Technique: Paired axial CT (left) and PSMA PET (right), [18F]PSMA-1007 tracer. slice 676 of 963.
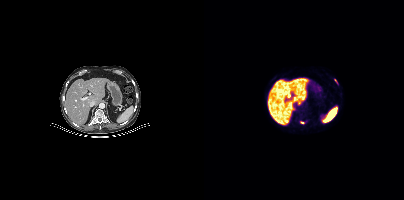
Findings: Coordinates are pixels of the whole 404×200 image, on the PET (right) panel. (showing 1 of 2 foci) Small PSMA-avid focus (2 to 4 PET voxels across) near (center x, center y): (302, 122).